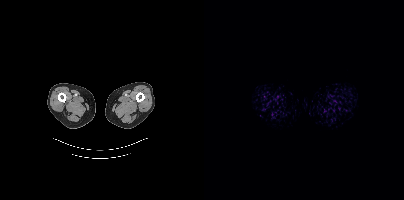
This slice has no annotated PSMA-avid lesion.